Left: CT. Right: PSMA PET, same axial level, [68Ga]Ga-PSMA-11 tracer.
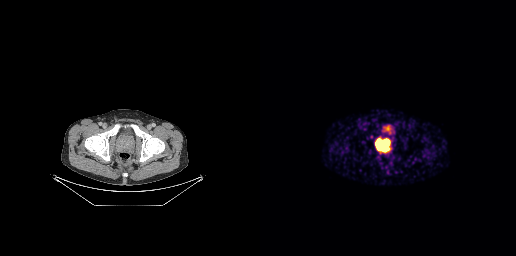
Coordinates are pixels of the whole 516×256 image, on the PET (right) panel. PSMA-avid tumor lesion bounding box (x1, y1, x2, y2): x1=376 y1=139 x2=389 y2=150.